Left: CT. Right: PSMA PET, same axial level, 18F tracer. PET matrix 200×200, 4.1 mm in-plane voxel size.
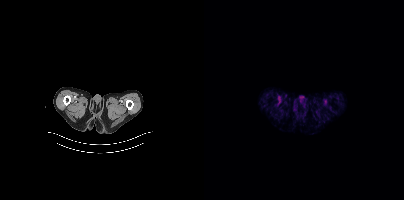
No tumor lesions annotated on this slice.